Left: CT. Right: PSMA PET, same axial level, 18F-PSMA tracer. Acquired on Siemens Biograph 64-4R TruePoint. Slice 124 of 165. PET matrix 168×168, 4.1 mm in-plane voxel size.
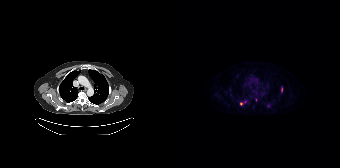
Coordinates are pixels of the whole 340×168 image, on the PET (right) panel. PSMA-avid tumor lesion bounding boxes (partial; 1 more focus not listed):
| # | x0 | y0 | x1 | y1 |
|---|---|---|---|---|
| 1 | 281 | 86 | 282 | 92 |
Small PSMA-avid foci (2 to 4 PET voxels across) near (center x, center y): (241, 104); (268, 105); (245, 101).